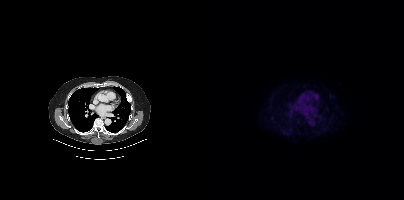
This slice has no annotated PSMA-avid lesion.